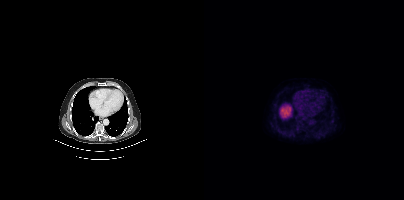
{"image_size":[404,200],"boxes_on":"pet_panel","coord_format":"x0,y0,x1,y1","psma_avid_lesions":false,"modality":"PSMA PET/CT","view":"axial","tracer":"[18F]PSMA-1007"}